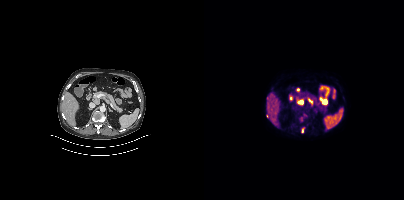
Coordinates are pixels of the whole 404×200 image, on the PET (right) panel. Small PSMA-avid focus (2 to 4 PET voxels across) near (center x, center y): (302, 131). Two-panel axial: CT | PSMA PET, [18F]PSMA-1007 tracer. Slice 228 of 444. PET matrix 200×200, 4.1 mm in-plane voxel size.